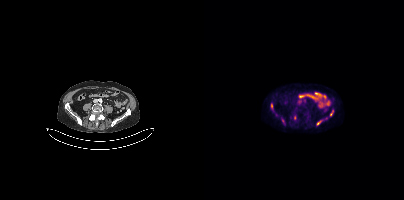
Coordinates are pixels of the whole 404×200 image, on the PET (right) panel. (showing 3 of 5 foci) Small PSMA-avid foci (2 to 4 PET voxels across) near (center x, center y): (318, 123), (271, 105), (294, 117).